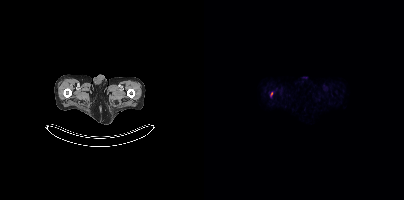
Coordinates are pixels of the whole 404×200 image, on the PET (right) panel. Small PSMA-avid focus (2 to 4 PET voxels across) near (center x, center y): (271, 93).